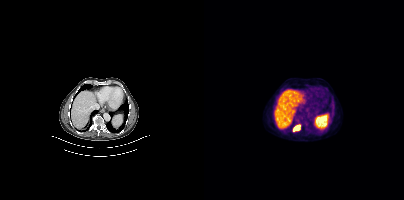
Coordinates are pixels of the whole 404×200 image, on the PET (right) panel. PSMA-avid tumor lesion bounding box (x1, y1, x2, y2): x1=293 y1=125 x2=300 y2=131.